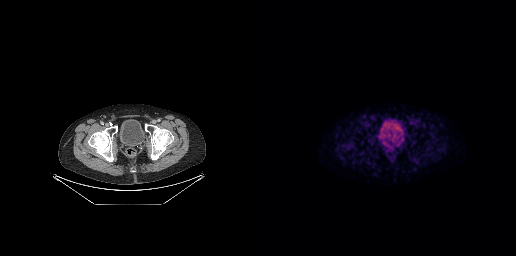
Negative for PSMA-avid disease on this slice.
modality: PSMA PET/CT | tracer: [18F]PSMA-1007 | view: axial | PET matrix: 256×256